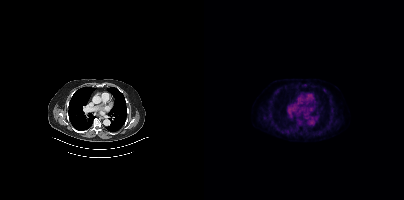
No PSMA-avid tumor lesions on this slice.